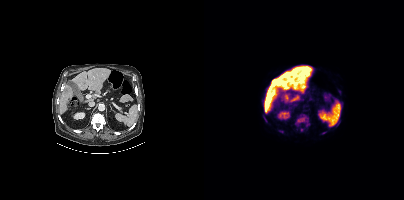
Left: CT. Right: PSMA PET, same axial level, 18F tracer.
Coordinates are pixels of the whole 404×200 image, on the PET (right) panel. PSMA-avid tumor lesion bounding boxes:
| # | x0 | y0 | x1 | y1 |
|---|---|---|---|---|
| 1 | 295 | 114 | 309 | 126 |
| 2 | 263 | 115 | 267 | 121 |
Small PSMA-avid focus (2 to 4 PET voxels across) near (center x, center y): (301, 129).